Technique: Left: CT. Right: PSMA PET, same axial level, 18F tracer.
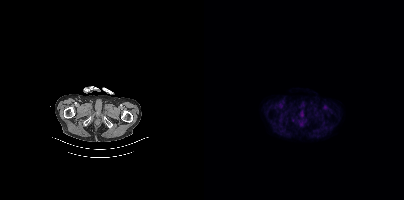
Findings: No tumor lesions annotated on this slice.